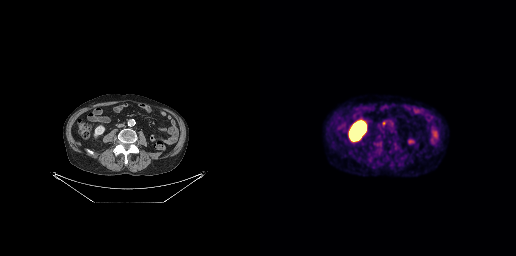
{"modality":"PSMA PET/CT","view":"axial","tracer":"[18F]PSMA-1007","image_size":[516,256],"boxes_on":"pet_panel","coord_format":"x0,y0,x1,y1","lesion_bboxes":[[382,121,385,126]]}